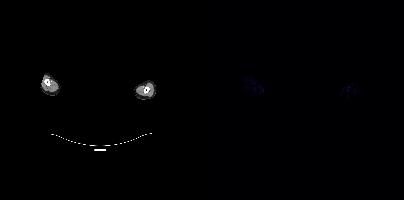
Negative for PSMA-avid disease on this slice.
de-identification: face masked with black rectangle | modality: PSMA PET/CT | tracer: 18F-PSMA | view: axial | PET matrix: 200×200